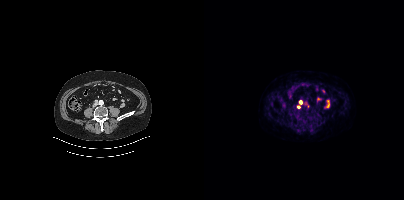
{"modality":"PSMA PET/CT","view":"axial","tracer":"18F","image_size":[404,200],"boxes_on":"pet_panel","coord_format":"x0,y0,x1,y1","lesion_bboxes":[],"small_foci_centers":[[300,102],[298,106]]}